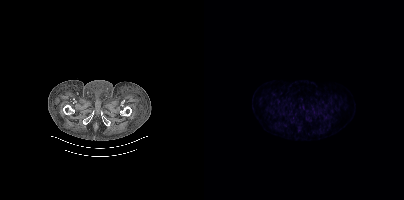
- Two-panel axial: CT | PSMA PET, 18F-PSMA tracer
- acquired on Siemens Biograph mCT Flow 20
- slice 26 of 344
Findings: Negative for PSMA-avid disease on this slice.